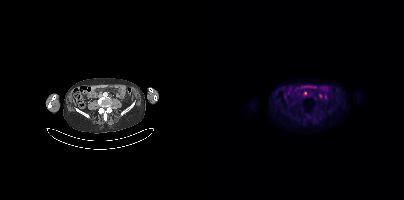
{"modality":"PSMA PET/CT","view":"axial","tracer":"18F-PSMA","image_size":[404,200],"boxes_on":"pet_panel","coord_format":"x0,y0,x1,y1","lesion_bboxes":[[303,91,307,95]]}